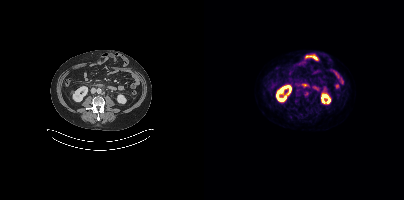
Findings: Coordinates are pixels of the whole 404×200 image, on the PET (right) panel. PSMA-avid tumor lesion bounding box (x1, y1, x2, y2): x1=304 y1=91 x2=308 y2=95.
Technique: Paired axial CT (left) and PSMA PET (right), 18F tracer. acquired on Siemens Biograph mCT Flow 20. PET matrix 200×200, 4.1 mm in-plane voxel size.